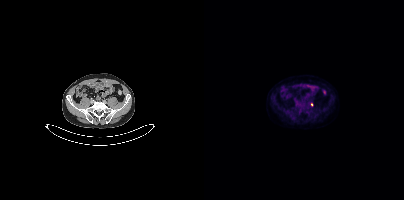
Coordinates are pixels of the whole 404×200 image, on the PET (right) panel. Small PSMA-avid focus (2 to 4 PET voxels across) near (center x, center y): (311, 104).